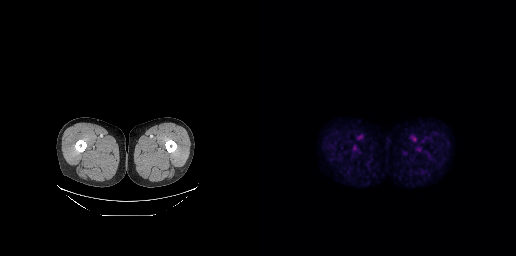
modality: PSMA PET/CT | tracer: 18F | view: axial | PET matrix: 256×256
No tumor lesions annotated on this slice.